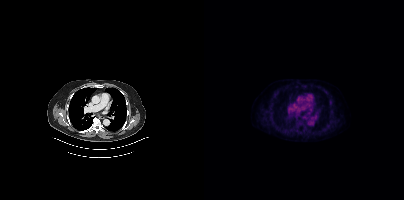
{"image_size":[404,200],"boxes_on":"pet_panel","coord_format":"x0,y0,x1,y1","psma_avid_lesions":false,"modality":"PSMA PET/CT","view":"axial","tracer":"18F-PSMA"}